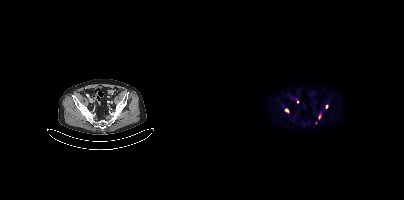
Paired axial CT (left) and PSMA PET (right), 18F tracer. Acquired on Siemens Biograph mCT Flow 20. PET matrix 200×200, 4.1 mm in-plane voxel size. Coordinates are pixels of the whole 404×200 image, on the PET (right) panel. (showing 2 of 5 foci) Small PSMA-avid foci (2 to 4 PET voxels across) near (center x, center y): (326, 106); (297, 101).